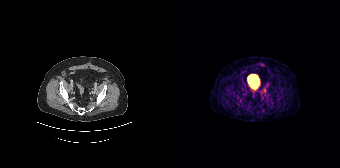
Technique: Left: CT. Right: PSMA PET, same axial level, 68Ga-PSMA tracer. slice 42 of 165.
Findings: Coordinates are pixels of the whole 340×168 image, on the PET (right) panel. Small PSMA-avid focus (2 to 4 PET voxels across) near (center x, center y): (264, 90).